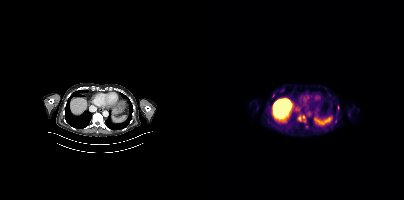
{"modality":"PSMA PET/CT","view":"axial","tracer":"[18F]PSMA-1007","image_size":[404,200],"boxes_on":"pet_panel","coord_format":"x0,y0,x1,y1","partial":true,"lesion_bboxes":[]}